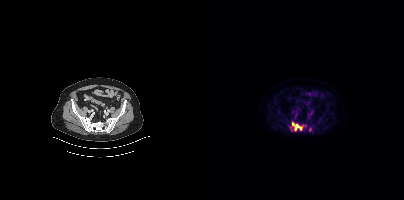
- Left: CT. Right: PSMA PET, same axial level, 18F tracer
- PET matrix 200×200, 4.1 mm in-plane voxel size
Findings: Coordinates are pixels of the whole 404×200 image, on the PET (right) panel. (showing 2 of 3 foci) PSMA-avid tumor lesion bounding boxes (x0, y0)-(x1, y1): (290, 121)-(303, 131) / (309, 127)-(311, 131).